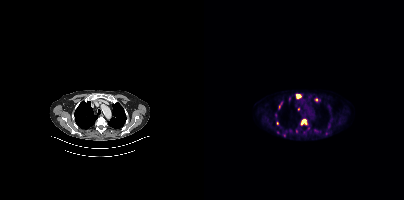
Coordinates are pixels of the whole 404×200 image, on the PET (right) panel. PSMA-avid tumor lesion bounding boxes (partial; 2 more foci not listed):
| # | x0 | y0 | x1 | y1 |
|---|---|---|---|---|
| 1 | 300 | 119 | 307 | 125 |
Small PSMA-avid foci (2 to 4 PET voxels across) near (center x, center y): (298, 95); (298, 109); (277, 123).
Left: CT. Right: PSMA PET, same axial level, 18F-PSMA tracer. Slice 317 of 413.